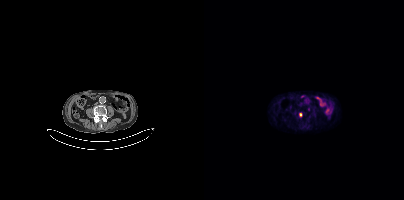
Technique: Left: CT. Right: PSMA PET, same axial level, [18F]PSMA-1007 tracer. acquired on Siemens Biograph mCT Flow 20.
Findings: Coordinates are pixels of the whole 404×200 image, on the PET (right) panel. Small PSMA-avid foci (2 to 4 PET voxels across) near (center x, center y): (300, 114); (308, 109).